- Two-panel axial: CT | PSMA PET, [18F]PSMA-1007 tracer
- acquired on Siemens Biograph mCT Flow 20
- slice position z = -855 mm
- de-identified by setting a box covering the face to black before release
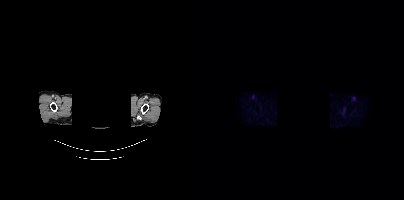
Findings: Negative for PSMA-avid disease on this slice.